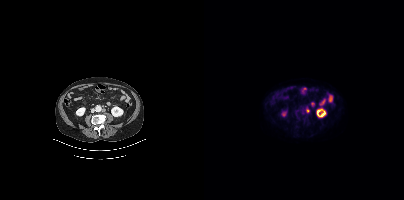
Findings: Coordinates are pixels of the whole 404×200 image, on the PET (right) panel. PSMA-avid tumor lesion bounding box (x1, y1, x2, y2): x1=306 y1=107 x2=309 y2=111.
- Two-panel axial: CT | PSMA PET, 18F tracer
- acquired on Siemens Biograph mCT Flow 20
- PET matrix 200×200, 4.1 mm in-plane voxel size